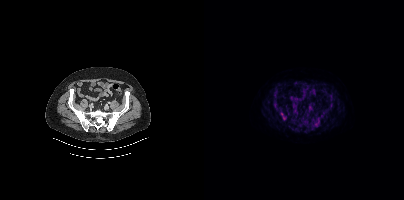
Two-panel axial: CT | PSMA PET, [18F]PSMA-1007 tracer. Acquired on Siemens Biograph mCT Flow 20. Coordinates are pixels of the whole 404×200 image, on the PET (right) panel. PSMA-avid tumor lesion bounding boxes (x0, y0)-(x1, y1): (313, 119)-(319, 127); (280, 110)-(286, 120); (273, 89)-(278, 96); (293, 108)-(297, 112); (330, 99)-(332, 107); (323, 110)-(327, 114); (306, 123)-(309, 127). Small PSMA-avid focus (2 to 4 PET voxels across) near (center x, center y): (275, 102).